- Paired axial CT (left) and PSMA PET (right), 18F tracer
- PET matrix 200×200, 4.1 mm in-plane voxel size
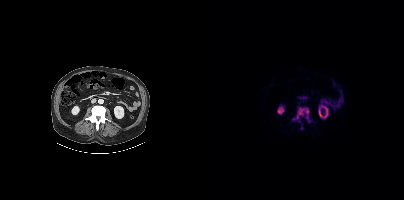
Findings: Coordinates are pixels of the whole 404×200 image, on the PET (right) panel. PSMA-avid tumor lesion bounding box (x1, y1, x2, y2): x1=292 y1=107 x2=310 y2=123. Small PSMA-avid focus (2 to 4 PET voxels across) near (center x, center y): (301, 128).